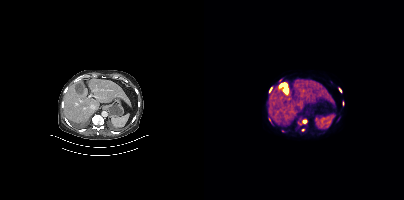
Technique: Paired axial CT (left) and PSMA PET (right), 18F tracer. acquired on Siemens Biograph mCT Flow 20. slice 260 of 444. PET matrix 200×200, 4.1 mm in-plane voxel size.
Findings: Coordinates are pixels of the whole 404×200 image, on the PET (right) panel. (showing 4 of 6 foci) PSMA-avid tumor lesion bounding boxes (x0, y0)-(x1, y1): (302, 119)-(307, 123) / (269, 87)-(272, 92) / (339, 88)-(341, 92). Small PSMA-avid focus (2 to 4 PET voxels across) near (center x, center y): (303, 129).